Two-panel axial: CT | PSMA PET, 18F-PSMA tracer. Slice position z = -1024 mm. PET matrix 200×200, 4.1 mm in-plane voxel size.
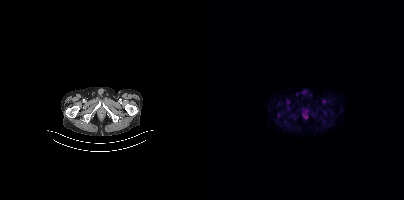
This slice has no annotated PSMA-avid lesion.